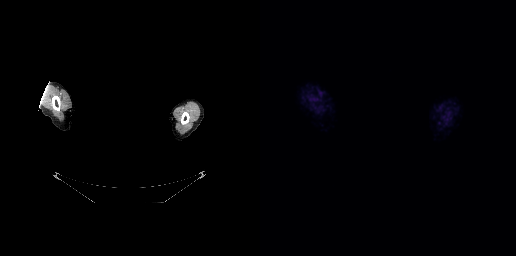
De-identified by setting a box covering the face to black before release. Left: CT. Right: PSMA PET, same axial level, 18F-PSMA tracer. Slice position z = -224 mm. PET matrix 256×256, 2.7 mm in-plane voxel size. No tumor lesions annotated on this slice.